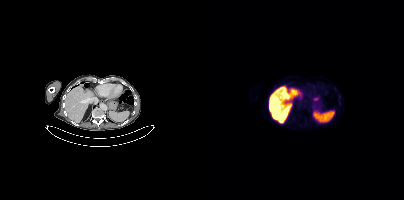
This slice has no annotated PSMA-avid lesion.